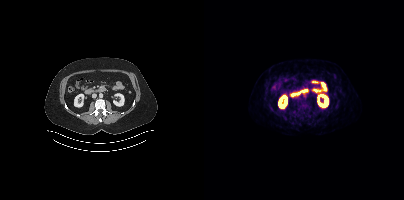
{"modality":"PSMA PET/CT","view":"axial","tracer":"18F-PSMA","image_size":[404,200],"boxes_on":"pet_panel","coord_format":"x0,y0,x1,y1","psma_avid_lesions":false}